Technique: Left: CT. Right: PSMA PET, same axial level, 18F tracer. acquired on Siemens Biograph mCT Flow 20. PET matrix 200×200, 4.1 mm in-plane voxel size.
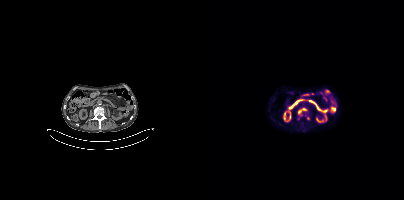
Findings: Coordinates are pixels of the whole 404×200 image, on the PET (right) panel. PSMA-avid tumor lesion bounding box (x0,y0,x1,y1): [298,108,306,114]. Small PSMA-avid foci (2 to 4 PET voxels across) near (center x, center y): (298, 118), (307, 118).